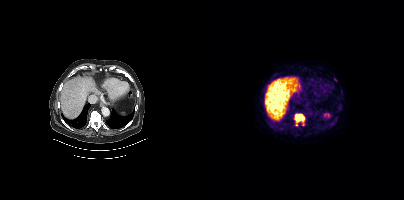
Coordinates are pixels of the whole 404×200 image, on the PET (right) panel. PSMA-avid tumor lesion bounding boxes:
| # | x0 | y0 | x1 | y1 |
|---|---|---|---|---|
| 1 | 294 | 113 | 304 | 125 |
Small PSMA-avid focus (2 to 4 PET voxels across) near (center x, center y): (335, 79).
Paired axial CT (left) and PSMA PET (right), [18F]PSMA-1007 tracer. Acquired on Siemens Biograph mCT Flow 20. Slice position z = -559 mm.